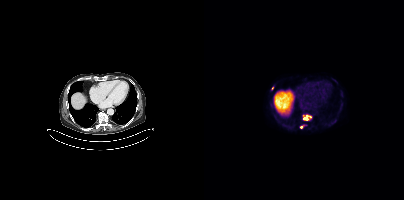
{"modality":"PSMA PET/CT","view":"axial","tracer":"18F","image_size":[404,200],"boxes_on":"pet_panel","coord_format":"x0,y0,x1,y1","partial":true,"lesion_bboxes":[[302,115,307,119]],"small_foci_centers":[[272,88]]}